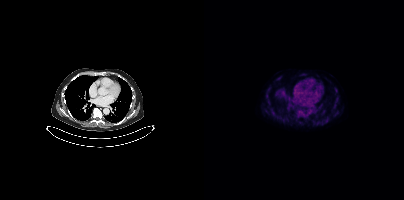
No PSMA-avid tumor lesions on this slice.